Two-panel axial: CT | PSMA PET, [18F]PSMA-1007 tracer. Acquired on Siemens Biograph mCT Flow 20. Head region blanked for anonymization (face removed).
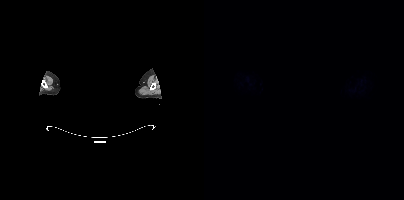
Negative for PSMA-avid disease on this slice.